Technique: Left: CT. Right: PSMA PET, same axial level, 18F-PSMA tracer. slice 38 of 433. PET matrix 200×200, 4.1 mm in-plane voxel size.
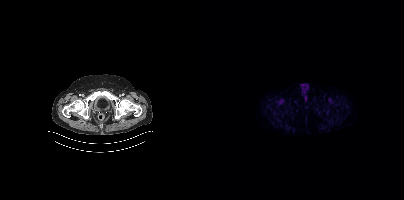
Findings: This slice has no annotated PSMA-avid lesion.